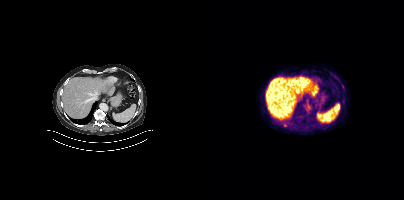
Technique: Paired axial CT (left) and PSMA PET (right), 18F tracer. slice 248 of 429.
Findings: Negative for PSMA-avid disease on this slice.